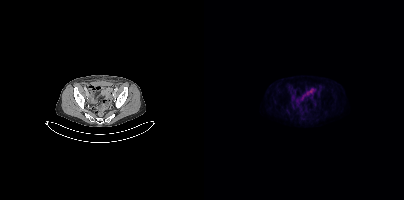
{"modality":"PSMA PET/CT","view":"axial","tracer":"18F-PSMA","image_size":[404,200],"boxes_on":"pet_panel","coord_format":"x0,y0,x1,y1","psma_avid_lesions":false}